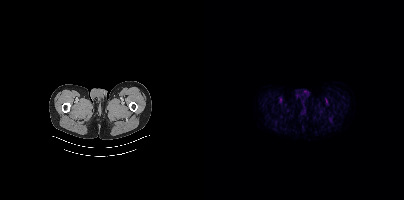
Negative for PSMA-avid disease on this slice. Paired axial CT (left) and PSMA PET (right), 18F-PSMA tracer. Acquired on Siemens Biograph mCT Flow 20. Slice position z = -970 mm. PET matrix 200×200, 4.1 mm in-plane voxel size.